Technique: Two-panel axial: CT | PSMA PET, [18F]PSMA-1007 tracer. acquired on Siemens Biograph mCT Flow 20. PET matrix 200×200, 4.1 mm in-plane voxel size.
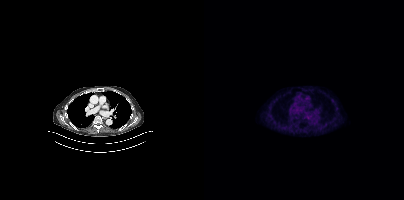
Findings: No tumor lesions annotated on this slice.